- Two-panel axial: CT | PSMA PET, [18F]PSMA-1007 tracer
- acquired on GE Discovery 690
- slice 136 of 299
- PET matrix 256×256, 2.7 mm in-plane voxel size
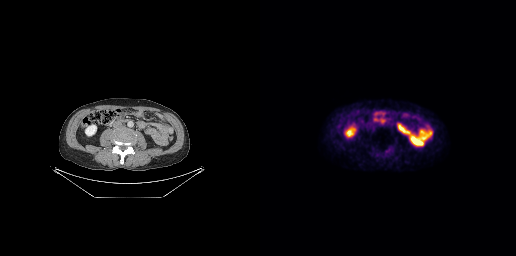
Findings: This slice has no annotated PSMA-avid lesion.